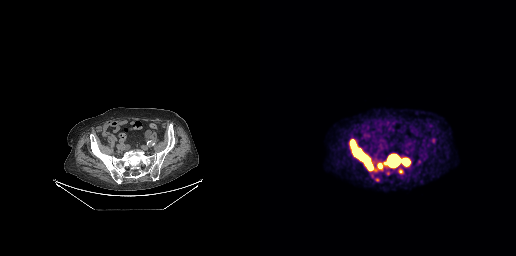
Coordinates are pixels of the whole 516×256 image, on the PET (right) panel. PSMA-avid tumor lesion bounding boxes:
| # | x0 | y0 | x1 | y1 |
|---|---|---|---|---|
| 1 | 374 | 153 | 410 | 171 |
| 2 | 349 | 139 | 373 | 170 |
| 3 | 399 | 169 | 403 | 173 |
Small PSMA-avid foci (2 to 4 PET voxels across) near (center x, center y): (388, 173); (377, 179).
Left: CT. Right: PSMA PET, same axial level, [18F]PSMA-1007 tracer. Slice position z = -565 mm.